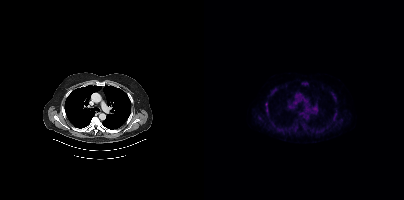
- Left: CT. Right: PSMA PET, same axial level, 18F tracer
- acquired on Siemens Biograph mCT Flow 20
- PET matrix 200×200, 4.1 mm in-plane voxel size
Findings: Coordinates are pixels of the whole 404×200 image, on the PET (right) panel. (showing 10 of 12 foci) PSMA-avid tumor lesion bounding boxes (x1, y1, x2, y2): x1=269 y1=120 x2=276 y2=129; x1=320 y1=126 x2=328 y2=133; x1=303 y1=81 x2=307 y2=86; x1=294 y1=123 x2=298 y2=128. Small PSMA-avid foci (2 to 4 PET voxels across) near (center x, center y): (273, 89); (334, 97); (303, 126); (267, 110); (335, 112); (296, 120).